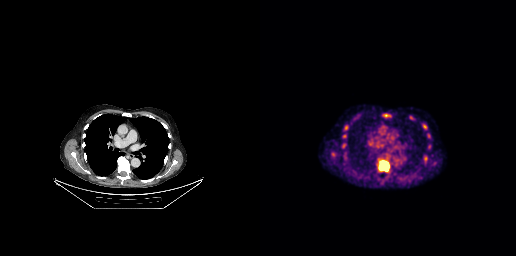
Technique: Left: CT. Right: PSMA PET, same axial level, [18F]PSMA-1007 tracer.
Findings: Coordinates are pixels of the whole 516×256 image, on the PET (right) panel. PSMA-avid tumor lesion bounding boxes (x0,y0,x1,y1): [378,160,389,171], [344,125,348,129]. Small PSMA-avid focus (2 to 4 PET voxels across) near (center x, center y): (386, 115).